Technique: Two-panel axial: CT | PSMA PET, 18F tracer. slice 57 of 429.
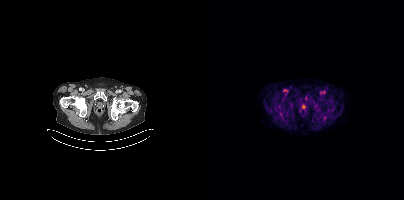
Findings: No tumor lesions annotated on this slice.